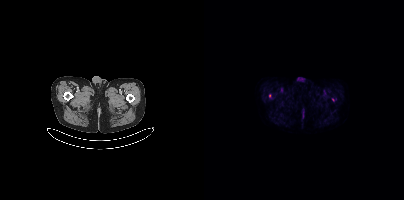
{"image_size":[404,200],"boxes_on":"pet_panel","coord_format":"x0,y0,x1,y1","partial":true,"lesion_bboxes":[],"modality":"PSMA PET/CT","view":"axial","tracer":"18F-PSMA"}